Left: CT. Right: PSMA PET, same axial level, 18F tracer. PET matrix 200×200, 4.1 mm in-plane voxel size.
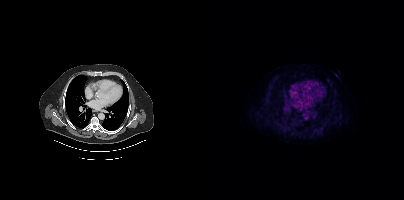
No PSMA-avid tumor lesions on this slice.